Technique: Two-panel axial: CT | PSMA PET, [68Ga]Ga-PSMA-11 tracer. PET matrix 168×168, 4.1 mm in-plane voxel size.
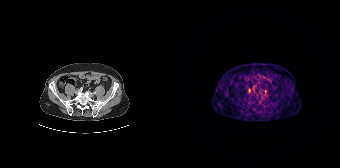
Findings: Coordinates are pixels of the whole 340×168 image, on the PET (right) panel. Small PSMA-avid focus (2 to 4 PET voxels across) near (center x, center y): (249, 90).